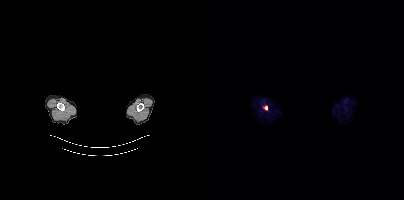
- Left: CT. Right: PSMA PET, same axial level, 18F-PSMA tracer
- slice 371 of 405
- an anonymization step blacked out a rectangle over the head in this scan
Findings: Coordinates are pixels of the whole 404×200 image, on the PET (right) panel. PSMA-avid tumor lesion bounding box (x1, y1, x2, y2): x1=263 y1=105 x2=267 y2=110.